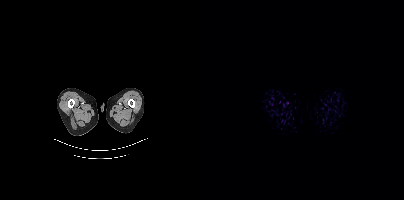
{"image_size":[404,200],"boxes_on":"pet_panel","coord_format":"x0,y0,x1,y1","psma_avid_lesions":false,"modality":"PSMA PET/CT","view":"axial","tracer":"[18F]PSMA-1007"}